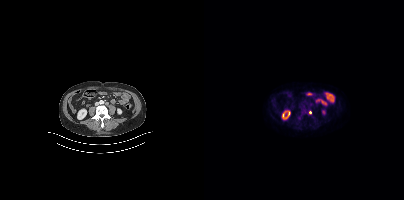
- Left: CT. Right: PSMA PET, same axial level, 18F tracer
- slice 153 of 413
Findings: Only PSMA-avid lesion pieces thinner than 2 PET voxels on this slice (not listed).